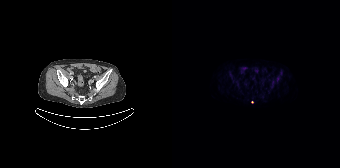
Technique: Paired axial CT (left) and PSMA PET (right), 18F-PSMA tracer. slice position z = -1060 mm.
Findings: Coordinates are pixels of the whole 340×168 image, on the PET (right) panel. Small PSMA-avid focus (2 to 4 PET voxels across) near (center x, center y): (252, 101).